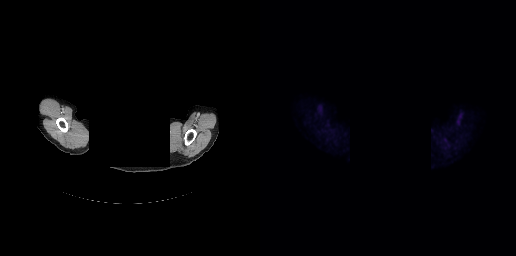
{"modality":"PSMA PET/CT","view":"axial","tracer":"18F","image_size":[516,256],"boxes_on":"pet_panel","coord_format":"x0,y0,x1,y1","de-identification":"facial region redacted","psma_avid_lesions":false}